modality: PSMA PET/CT | tracer: 18F | view: axial | PET matrix: 200×200
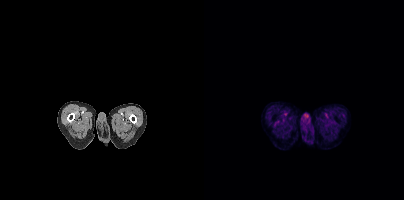
This slice has no annotated PSMA-avid lesion.